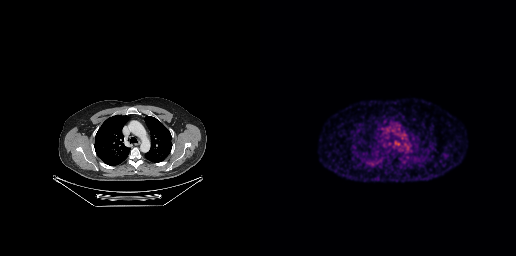
Findings: Negative for PSMA-avid disease on this slice.
- Paired axial CT (left) and PSMA PET (right), [68Ga]Ga-PSMA-11 tracer
- acquired on GE Discovery 690
- slice position z = -426 mm